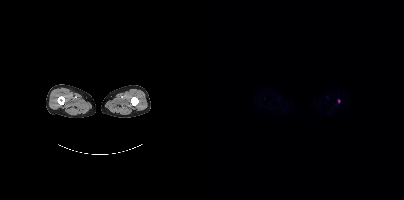
{"image_size":[404,200],"boxes_on":"pet_panel","coord_format":"x0,y0,x1,y1","lesion_bboxes":[],"small_foci_centers":[[338,101]],"modality":"PSMA PET/CT","view":"axial","tracer":"18F-PSMA"}